modality: PSMA PET/CT | tracer: [18F]PSMA-1007 | view: axial | PET matrix: 200×200
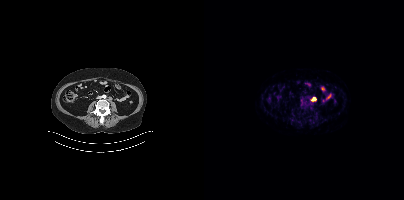
Coordinates are pixels of the whole 404×200 image, on the PET (right) panel. PSMA-avid tumor lesion bounding box (x1, y1, x2, y2): x1=311 y1=97 x2=316 y2=101.